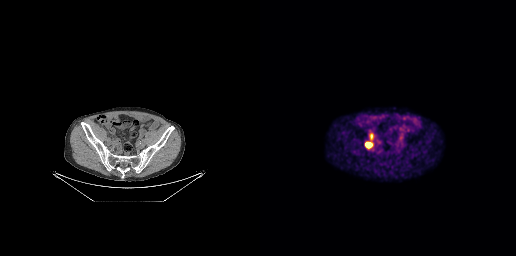
Coordinates are pixels of the whole 516×256 image, on the PET (right) panel. PSMA-avid tumor lesion bounding box (x0,y0,x1,y1): [366,142,371,147].